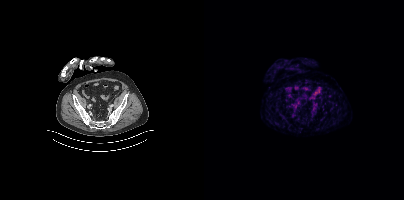
Negative for PSMA-avid disease on this slice. Left: CT. Right: PSMA PET, same axial level, 68Ga tracer.